Paired axial CT (left) and PSMA PET (right), 18F-PSMA tracer. Slice position z = -650 mm. PET matrix 200×200, 4.1 mm in-plane voxel size.
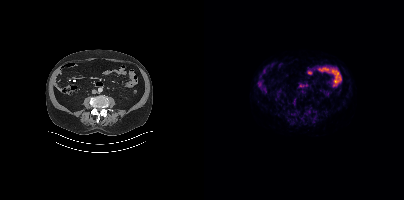
No PSMA-avid tumor lesions on this slice.